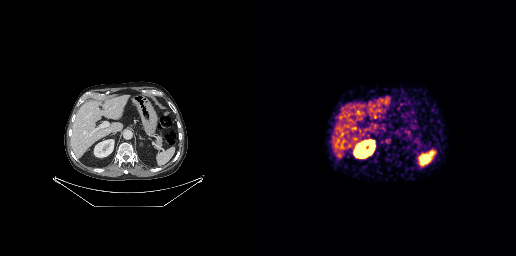
Technique: Two-panel axial: CT | PSMA PET, 68Ga-PSMA tracer. acquired on GE Discovery 690. slice position z = -524 mm. PET matrix 256×256, 2.7 mm in-plane voxel size.
Findings: Coordinates are pixels of the whole 516×256 image, on the PET (right) panel. Small PSMA-avid focus (2 to 4 PET voxels across) near (center x, center y): (386, 140).